modality: PSMA PET/CT | tracer: 18F-PSMA | view: axial
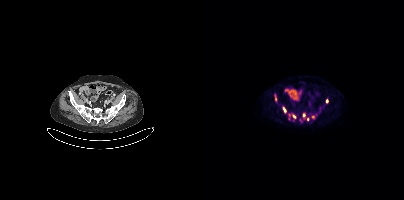
Coordinates are pixels of the whole 404×200 image, on the PET (right) panel. (showing 6 of 8 foci) PSMA-avid tumor lesion bounding boxes (x0,y0,x1,y1): [301,114,309,122], [283,107,286,112], [275,95,276,100]. Small PSMA-avid foci (2 to 4 PET voxels across) near (center x, center y): (289, 118), (327, 100), (294, 116).